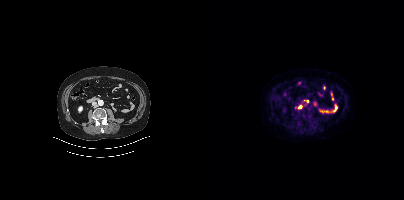
Technique: Paired axial CT (left) and PSMA PET (right), [18F]PSMA-1007 tracer. slice 187 of 454.
Findings: Coordinates are pixels of the whole 404×200 image, on the PET (right) panel. (showing 2 of 3 foci) Small PSMA-avid foci (2 to 4 PET voxels across) near (center x, center y): (300, 106) / (295, 107).